Technique: Left: CT. Right: PSMA PET, same axial level, 18F-PSMA tracer. slice 60 of 401.
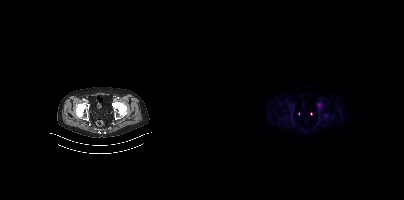
Findings: No PSMA-avid tumor lesions on this slice.